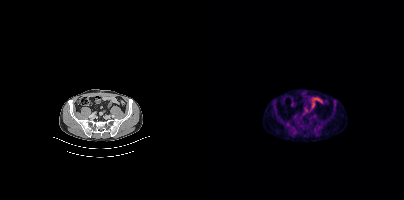
{"modality":"PSMA PET/CT","view":"axial","tracer":"18F","image_size":[404,200],"boxes_on":"pet_panel","coord_format":"x0,y0,x1,y1","psma_avid_lesions":false}